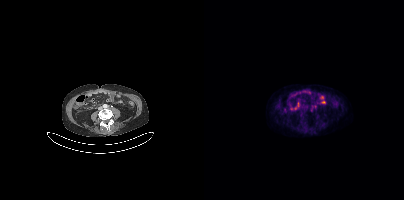
Technique: Left: CT. Right: PSMA PET, same axial level, 18F-PSMA tracer. PET matrix 200×200, 4.1 mm in-plane voxel size.
Findings: Coordinates are pixels of the whole 404×200 image, on the PET (right) panel. PSMA-avid tumor lesion bounding box (x1, y1, x2, y2): x1=311 y1=105 x2=316 y2=111.